Paired axial CT (left) and PSMA PET (right), 18F tracer. Slice 84 of 411.
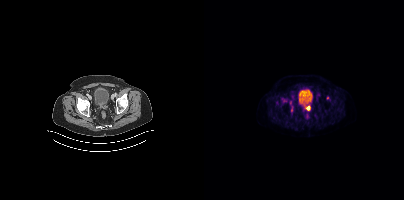
Coordinates are pixels of the whole 404×200 image, on the PET (right) panel. (showing 2 of 3 foci) PSMA-avid tumor lesion bounding box (x0,y0,x1,y1): [306,105,310,110]. Small PSMA-avid focus (2 to 4 PET voxels across) near (center x, center y): (290, 102).